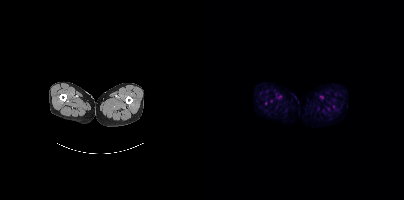
Findings: Negative for PSMA-avid disease on this slice.
- Left: CT. Right: PSMA PET, same axial level, 18F-PSMA tracer
- slice 24 of 415
- PET matrix 200×200, 4.1 mm in-plane voxel size